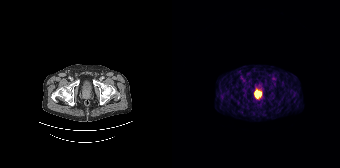
Coordinates are pixels of the whole 340×168 image, on the PET (right) panel. PSMA-avid tumor lesion bounding box (x0, y0)-(x1, y1): (254, 89)-(261, 98).